Two-panel axial: CT | PSMA PET, [18F]PSMA-1007 tracer. Slice position z = -766 mm. PET matrix 200×200, 4.1 mm in-plane voxel size. The head region is masked for de-identification.
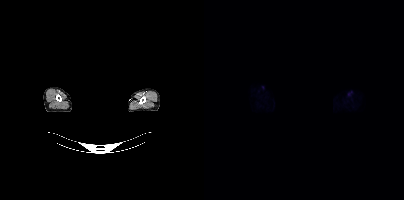
Negative for PSMA-avid disease on this slice.